Technique: Paired axial CT (left) and PSMA PET (right), 18F-PSMA tracer. PET matrix 200×200, 4.1 mm in-plane voxel size.
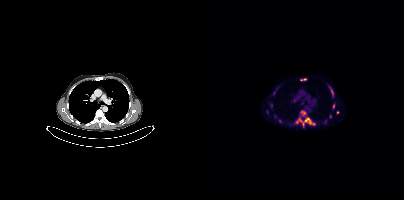
Findings: Coordinates are pixels of the whole 404×200 image, on the PET (right) panel. (showing 9 of 12 foci) PSMA-avid tumor lesion bounding boxes (x0, y0)-(x1, y1): (295, 110)-(315, 127) | (330, 88)-(333, 96) | (300, 78)-(306, 80) | (333, 104)-(334, 108). Small PSMA-avid foci (2 to 4 PET voxels across) near (center x, center y): (337, 112) | (280, 121) | (271, 105) | (330, 116) | (325, 121).